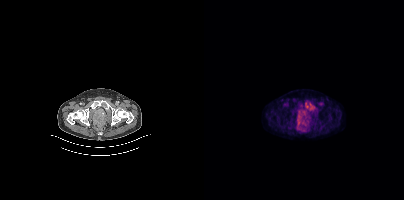
Technique: Left: CT. Right: PSMA PET, same axial level, 18F tracer. acquired on Siemens Biograph mCT Flow 20.
Findings: No PSMA-avid tumor lesions on this slice.